Two-panel axial: CT | PSMA PET, 68Ga tracer. PET matrix 168×168, 4.1 mm in-plane voxel size.
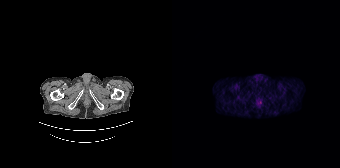
Negative for PSMA-avid disease on this slice.